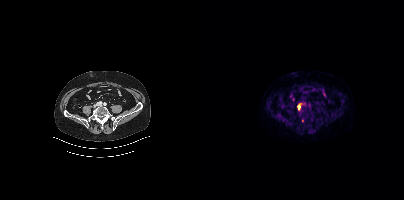
- Paired axial CT (left) and PSMA PET (right), 18F tracer
- slice 144 of 454
- PET matrix 200×200, 4.1 mm in-plane voxel size
Findings: Coordinates are pixels of the whole 404×200 image, on the PET (right) panel. Small PSMA-avid focus (2 to 4 PET voxels across) near (center x, center y): (298, 106).